modality: PSMA PET/CT | tracer: 18F-PSMA | view: axial | PET matrix: 200×200
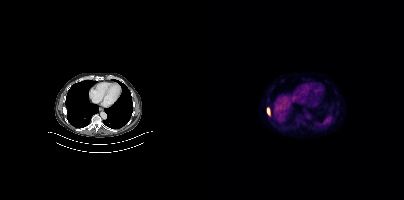
Coordinates are pixels of the whole 404×200 image, on the PET (right) panel. PSMA-avid tumor lesion bounding box (x1, y1, x2, y2): x1=267 y1=108 x2=270 y2=114.